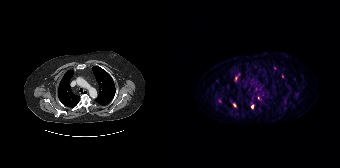
Paired axial CT (left) and PSMA PET (right), [68Ga]Ga-PSMA-11 tracer. PET matrix 168×168, 4.1 mm in-plane voxel size. Coordinates are pixels of the whole 340×168 image, on the PET (right) panel. (showing 3 of 4 foci) Small PSMA-avid foci (2 to 4 PET voxels across) near (center x, center y): (252, 106); (234, 105); (235, 78).